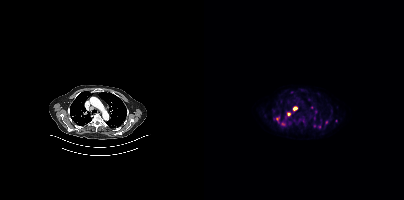
Findings: Coordinates are pixels of the whole 404×200 image, on the PET (right) panel. (showing 8 of 10 foci) PSMA-avid tumor lesion bounding box (x1, y1, x2, y2): x1=293 y1=107 x2=297 y2=110. Small PSMA-avid foci (2 to 4 PET voxels across) near (center x, center y): (277, 118) / (319, 126) / (326, 122) / (289, 114) / (283, 124) / (314, 126) / (291, 92).
- Two-panel axial: CT | PSMA PET, 18F-PSMA tracer